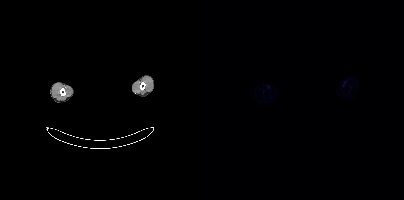
This slice has no annotated PSMA-avid lesion. Paired axial CT (left) and PSMA PET (right), 68Ga tracer. Slice 393 of 409. A rectangle over the head was blacked out to remove identifiable facial features.